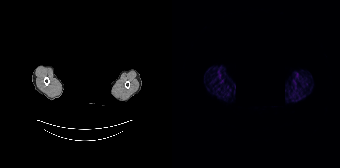
Findings: This slice has no annotated PSMA-avid lesion.
Technique: Two-panel axial: CT | PSMA PET, 68Ga-PSMA tracer. PET matrix 168×168, 4.1 mm in-plane voxel size.
Note: A rectangle over the head was blacked out to remove identifiable facial features.